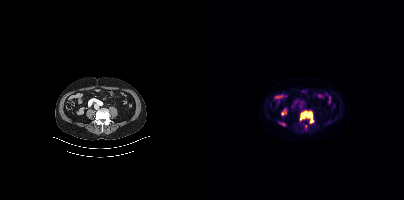
Coordinates are pixels of the whole 404×200 image, on the PET (right) panel. (showing 2 of 3 foci) PSMA-avid tumor lesion bounding box (x1, y1, x2, y2): x1=300 y1=111 x2=313 y2=123. Small PSMA-avid focus (2 to 4 PET voxels across) near (center x, center y): (283, 124).